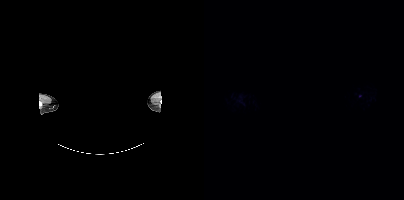
Findings: Only PSMA-avid lesion pieces thinner than 2 PET voxels on this slice (not listed).
Technique: Paired axial CT (left) and PSMA PET (right), 18F tracer. PET matrix 200×200, 4.1 mm in-plane voxel size.
Note: Head region blanked for anonymization (face removed).